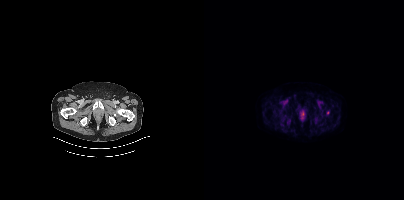
Coordinates are pixels of the whole 404×200 image, on the PET (right) panel. Small PSMA-avid focus (2 to 4 PET voxels across) near (center x, center y): (328, 112).